Technique: Paired axial CT (left) and PSMA PET (right), 68Ga-PSMA tracer.
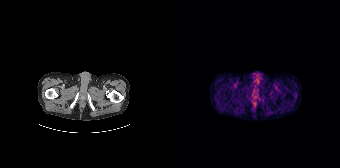
Findings: No PSMA-avid tumor lesions on this slice.